modality: PSMA PET/CT | tracer: 68Ga-PSMA | view: axial | PET matrix: 256×256
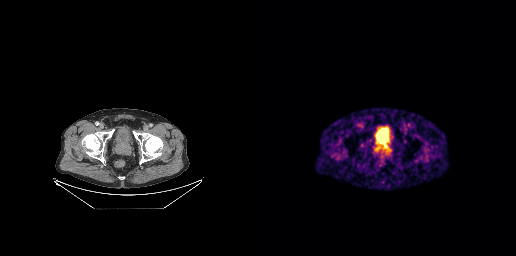
Only PSMA-avid lesion pieces thinner than 2 PET voxels on this slice (not listed).